- Paired axial CT (left) and PSMA PET (right), 18F tracer
- acquired on Siemens Biograph mCT Flow 20
- slice 226 of 401
- PET matrix 200×200, 4.1 mm in-plane voxel size
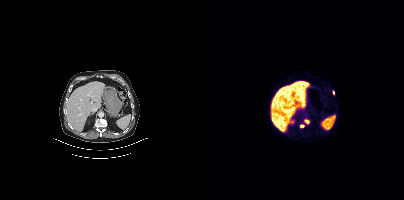
Findings: Coordinates are pixels of the whole 404×200 image, on the PET (right) panel. Small PSMA-avid foci (2 to 4 PET voxels across) near (center x, center y): (306, 121) / (302, 126) / (333, 92).